The face region was removed for patient privacy by blanking a rectangle over the head. Paired axial CT (left) and PSMA PET (right), 18F tracer.
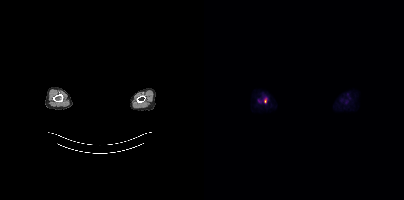
Coordinates are pixels of the whole 404×200 image, on the PET (right) panel. PSMA-avid tumor lesion bounding box (x1, y1, x2, y2): x1=264 y1=98 x2=266 y2=102. Small PSMA-avid focus (2 to 4 PET voxels across) near (center x, center y): (259, 100).